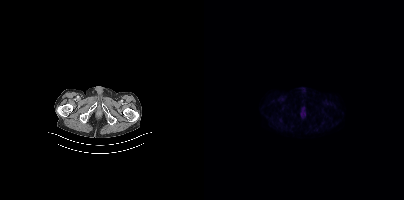
Two-panel axial: CT | PSMA PET, 18F-PSMA tracer. Slice position z = -984 mm. No tumor lesions annotated on this slice.